Left: CT. Right: PSMA PET, same axial level, 18F tracer. Slice position z = -1464 mm.
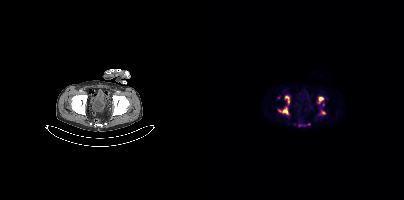
Coordinates are pixels of the whole 404×200 image, on the PET (right) panel. (showing 6 of 7 foci) PSMA-avid tumor lesion bounding boxes (x0, y0)-(x1, y1): (278, 95)-(290, 115); (318, 96)-(323, 103); (320, 110)-(325, 114). Small PSMA-avid foci (2 to 4 PET voxels across) near (center x, center y): (278, 97); (323, 104); (299, 125).